Paired axial CT (left) and PSMA PET (right), 18F tracer. Acquired on Siemens Biograph mCT Flow 20. Slice 171 of 429.
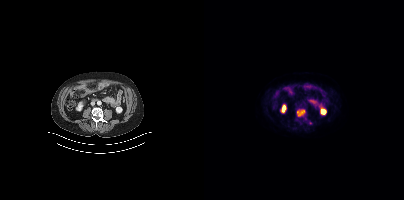
Only PSMA-avid lesion pieces thinner than 2 PET voxels on this slice (not listed).